Technique: Paired axial CT (left) and PSMA PET (right), [18F]PSMA-1007 tracer. slice 403 of 423. PET matrix 200×200, 4.1 mm in-plane voxel size.
Note: The head region is masked for de-identification.
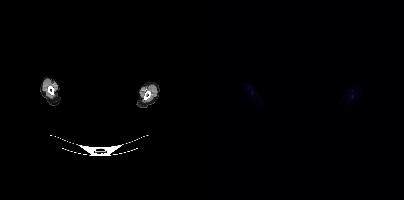
Findings: This slice has no annotated PSMA-avid lesion.